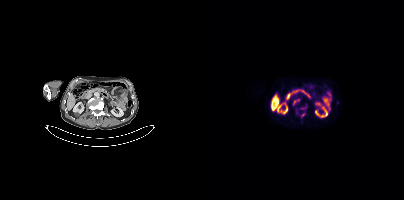
Coordinates are pixels of the whole 404×200 image, on the PET (right) panel. (showing 1 of 2 foci) Small PSMA-avid focus (2 to 4 PET voxels across) near (center x, center y): (294, 102).
modality: PSMA PET/CT | tracer: [18F]PSMA-1007 | view: axial